Technique: Left: CT. Right: PSMA PET, same axial level, [18F]PSMA-1007 tracer. acquired on Siemens Biograph mCT Flow 20. PET matrix 200×200, 4.1 mm in-plane voxel size.
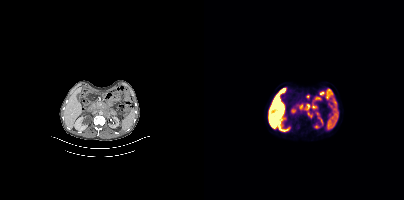
Findings: Coordinates are pixels of the whole 404×200 image, on the PET (right) panel. (showing 3 of 5 foci) PSMA-avid tumor lesion bounding boxes (x1, y1, x2, y2): x1=305 y1=104 x2=312 y2=118 / x1=300 y1=104 x2=302 y2=108. Small PSMA-avid focus (2 to 4 PET voxels across) near (center x, center y): (313, 107).